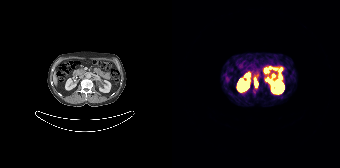
Two-panel axial: CT | PSMA PET, 68Ga-PSMA tracer. Acquired on Siemens Biograph 64-4R TruePoint. Slice 103 of 195.
Coordinates are pixels of the whole 340×168 image, on the PET (right) panel. PSMA-avid tumor lesion bounding boxes (partial; 1 more focus not listed):
| # | x0 | y0 | x1 | y1 |
|---|---|---|---|---|
| 1 | 255 | 82 | 257 | 86 |